- Paired axial CT (left) and PSMA PET (right), 18F-PSMA tracer
- acquired on Siemens Biograph mCT Flow 20
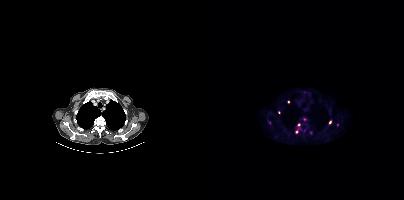
Findings: Coordinates are pixels of the whole 404×200 image, on the PET (right) panel. (showing 3 of 11 foci) Small PSMA-avid foci (2 to 4 PET voxels across) near (center x, center y): (330, 122); (299, 124); (288, 101).